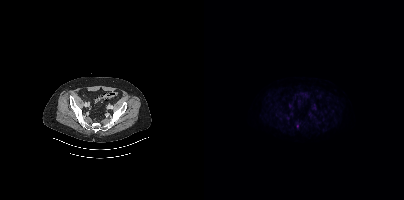
Coordinates are pixels of the whole 404×200 image, on the PET (right) panel. Small PSMA-avid focus (2 to 4 PET voxels across) near (center x, center y): (297, 125).